Two-panel axial: CT | PSMA PET, [18F]PSMA-1007 tracer.
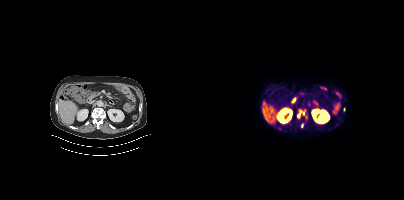
Coordinates are pixels of the whole 404×200 image, on the PET (right) panel. Small PSMA-avid foci (2 to 4 PET voxels across) near (center x, center y): (298, 115) / (303, 113).